- Paired axial CT (left) and PSMA PET (right), 18F tracer
- acquired on Siemens Biograph mCT Flow 20
- PET matrix 200×200, 4.1 mm in-plane voxel size
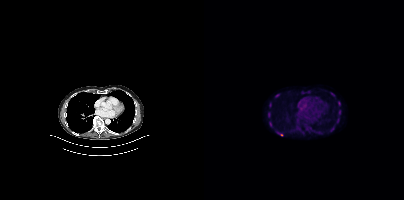
Findings: Coordinates are pixels of the whole 404×200 image, on the PET (right) panel. PSMA-avid tumor lesion bounding boxes (x1, y1, x2, y2): x1=338 y1=101 x2=340 y2=105 | x1=275 y1=94 x2=279 y2=97 | x1=338 y1=110 x2=340 y2=114 | x1=269 y1=103 x2=271 y2=107 | x1=268 y1=112 x2=269 y2=116. Small PSMA-avid foci (2 to 4 PET voxels across) near (center x, center y): (270, 124) | (338, 119) | (281, 134).